modality: PSMA PET/CT | tracer: 18F-PSMA | view: axial
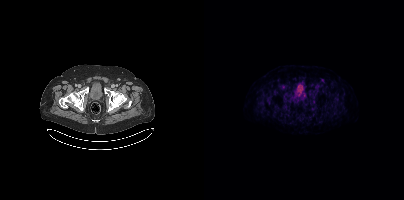
Coordinates are pixels of the whole 404×200 image, on the PET (right) panel. Small PSMA-avid focus (2 to 4 PET voxels across) near (center x, center y): (289, 86).